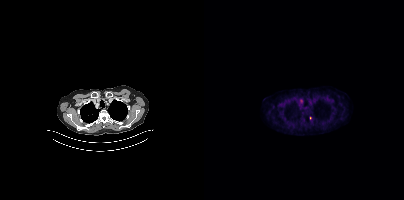
Paired axial CT (left) and PSMA PET (right), [18F]PSMA-1007 tracer. Acquired on Siemens Biograph mCT Flow 20. Slice position z = -411 mm. Coordinates are pixels of the whole 404×200 image, on the PET (right) panel. Small PSMA-avid focus (2 to 4 PET voxels across) near (center x, center y): (310, 118).